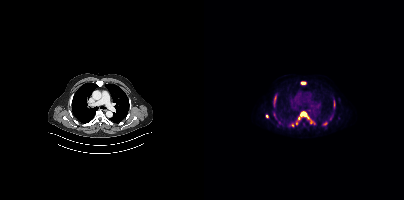
Technique: Two-panel axial: CT | PSMA PET, [18F]PSMA-1007 tracer. acquired on Siemens Biograph mCT Flow 20.
Findings: Coordinates are pixels of the whole 404×200 image, on the PET (right) panel. (showing 8 of 14 foci) PSMA-avid tumor lesion bounding boxes (x0,y0,x1,y1): [300,112,306,116], [274,95,276,102], [301,82,305,84]. Small PSMA-avid foci (2 to 4 PET voxels across) near (center x, center y): (292, 125), (325, 123), (266, 116), (308, 118), (303, 123).